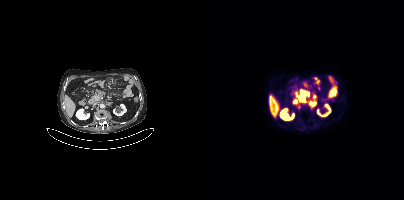
Coordinates are pixels of the whole 404×200 image, on the PET (right) panel. PSMA-avid tumor lesion bounding boxes (x1, y1, x2, y2): x1=296 y1=90 x2=309 y2=101 / x1=309 y1=102 x2=315 y2=106. Small PSMA-avid foci (2 to 4 PET voxels across) near (center x, center y): (314, 96) / (299, 107).